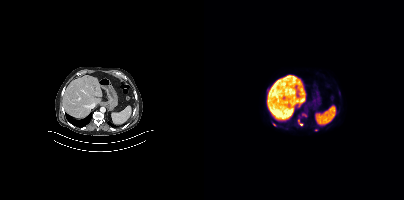
Coordinates are pixels of the whole 404×200 image, on the PET (right) panel. (showing 3 of 4 foci) PSMA-avid tumor lesion bounding box (x0,y0,x1,y1): [298,120,302,125]. Small PSMA-avid foci (2 to 4 PET voxels across) near (center x, center y): (274, 124); (316, 129).